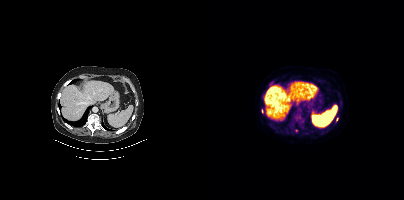
Two-panel axial: CT | PSMA PET, 18F tracer. Slice position z = -492 mm. Coordinates are pixels of the whole 404×200 image, on the PET (right) panel. Small PSMA-avid foci (2 to 4 PET voxels across) near (center x, center y): (337, 119) (262, 110) (296, 130).